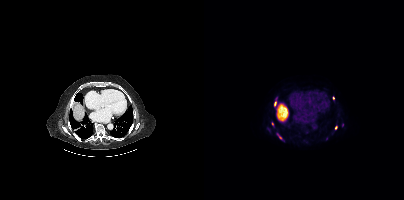
{"modality":"PSMA PET/CT","view":"axial","tracer":"18F","image_size":[404,200],"boxes_on":"pet_panel","coord_format":"x0,y0,x1,y1","lesion_bboxes":[[277,133,282,139],[271,122,273,126]],"small_foci_centers":[[275,103],[333,97],[335,127]]}